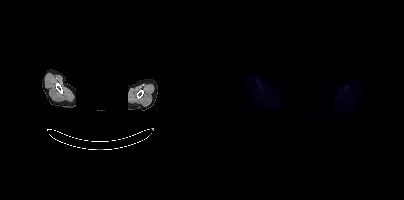
No PSMA-avid tumor lesions on this slice. Left: CT. Right: PSMA PET, same axial level, [18F]PSMA-1007 tracer. Acquired on Siemens Biograph mCT Flow 20. PET matrix 200×200, 4.1 mm in-plane voxel size. A rectangular block over the head has been blanked out for de-identification.